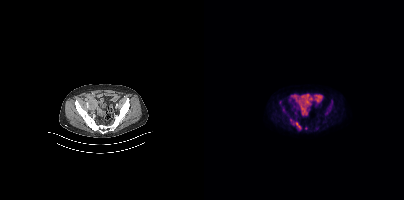
Coordinates are pixels of the whole 404×200 image, on the PET (right) panel. (showing 4 of 5 foci) PSMA-avid tumor lesion bounding boxes (x0,y0,x1,y1): [290,118,301,129] [331,100,332,104]. Small PSMA-avid foci (2 to 4 PET voxels across) near (center x, center y): (283, 110) (305, 128).
modality: PSMA PET/CT | tracer: [18F]PSMA-1007 | view: axial | PET matrix: 200×200